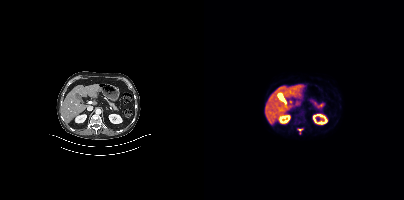
modality: PSMA PET/CT | tracer: 18F-PSMA | view: axial
Coordinates are pixels of the whole 404×200 image, on the PET (right) panel. (showing 1 of 2 foci) PSMA-avid tumor lesion bounding box (x1, y1, x2, y2): x1=298 y1=129 x2=302 y2=130.